Left: CT. Right: PSMA PET, same axial level, [68Ga]Ga-PSMA-11 tracer. PET matrix 200×200, 4.1 mm in-plane voxel size.
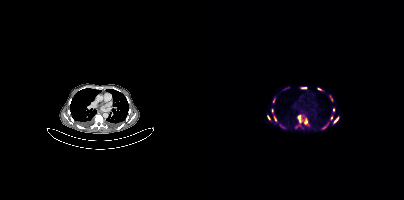
Coordinates are pixels of the whole 404×200 image, on the PET (right) panel. PSMA-avid tumor lesion bounding boxes (partial; 1 more focus not listed):
| # | x0 | y0 | x1 | y1 |
|---|---|---|---|---|
| 1 | 297 | 115 | 302 | 122 |
| 2 | 304 | 118 | 307 | 124 |
| 3 | 323 | 122 | 328 | 128 |
| 4 | 334 | 117 | 338 | 122 |
| 5 | 317 | 88 | 321 | 90 |
| 6 | 302 | 87 | 306 | 88 |
| 7 | 330 | 96 | 332 | 101 |
Small PSMA-avid foci (2 to 4 PET voxels across) near (center x, center y): (274, 99); (268, 117); (281, 125); (275, 118); (333, 110); (331, 118).